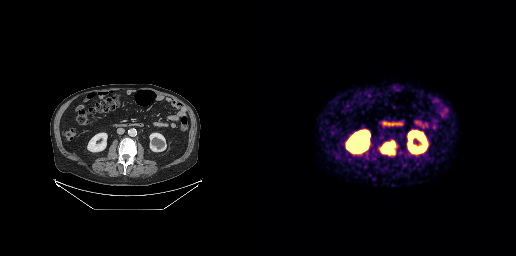
Findings: Coordinates are pixels of the whole 516×256 image, on the PET (right) panel. PSMA-avid tumor lesion bounding box (x1, y1, x2, y2): x1=381 y1=140 x2=394 y2=154.
Technique: Two-panel axial: CT | PSMA PET, 68Ga-PSMA tracer. acquired on GE Discovery 690.